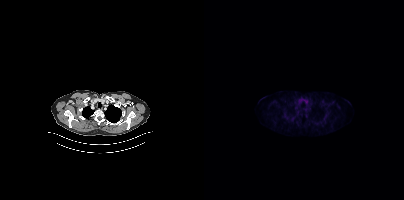
This slice has no annotated PSMA-avid lesion.